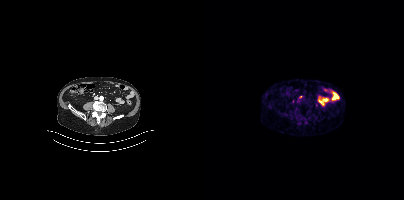
modality: PSMA PET/CT | tracer: 68Ga | view: axial | PET matrix: 200×200
Coordinates are pixels of the whole 404×200 image, on the PET (right) panel. Small PSMA-avid focus (2 to 4 PET voxels across) near (center x, center y): (300, 96).